modality: PSMA PET/CT | tracer: 18F | view: axial | PET matrix: 168×168
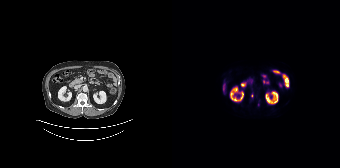
Coordinates are pixels of the whole 340×168 image, on the PET (right) panel. (showing 1 of 2 foci) Small PSMA-avid focus (2 to 4 PET voxels across) near (center x, center y): (251, 95).